Technique: Left: CT. Right: PSMA PET, same axial level, 18F tracer.
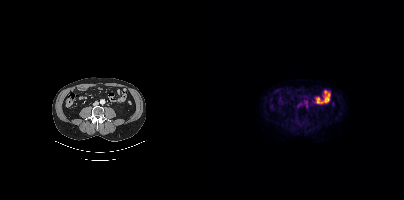
Findings: This slice has no annotated PSMA-avid lesion.